Technique: Two-panel axial: CT | PSMA PET, 18F-PSMA tracer. acquired on GE Discovery 690. slice position z = -446 mm. PET matrix 256×256, 2.7 mm in-plane voxel size.
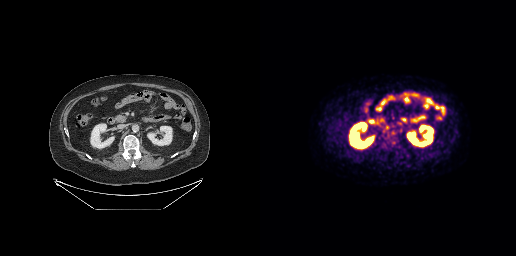
Findings: Coordinates are pixels of the whole 516×256 image, on the PET (right) panel. PSMA-avid tumor lesion bounding box (x0, y0)-(x1, y1): (385, 126)-(389, 129).